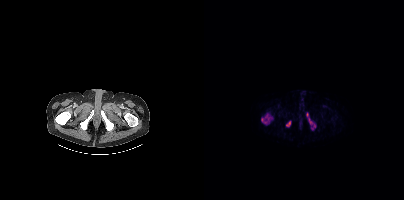
Coordinates are pixels of the whole 404×200 image, on the PET (right) panel. PSMA-avid tumor lesion bounding boxes (x1, y1, x2, y2): x1=261 y1=114 x2=270 y2=124 / x1=286 y1=121 x2=290 y2=126 / x1=308 y1=118 x2=312 y2=124. Small PSMA-avid foci (2 to 4 PET voxels across) near (center x, center y): (307, 114) / (314, 125) / (312, 128).
modality: PSMA PET/CT | tracer: 18F | view: axial